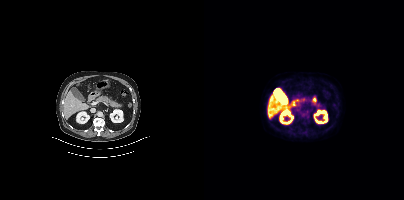
Findings: This slice has no annotated PSMA-avid lesion.
- Left: CT. Right: PSMA PET, same axial level, 18F-PSMA tracer
- acquired on Siemens Biograph mCT Flow 20
- slice position z = -516 mm